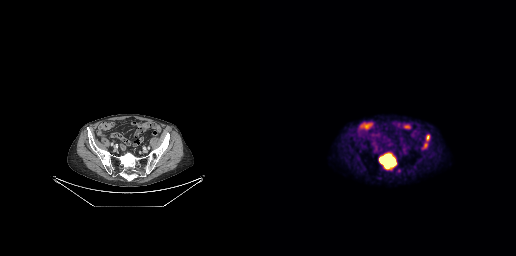
Technique: Left: CT. Right: PSMA PET, same axial level, [18F]PSMA-1007 tracer. acquired on GE Discovery 690. PET matrix 256×256, 2.7 mm in-plane voxel size.
Findings: Coordinates are pixels of the whole 516×256 image, on the PET (right) panel. (showing 2 of 3 foci) PSMA-avid tumor lesion bounding boxes (x0, y0)-(x1, y1): (379, 154)-(396, 168); (427, 135)-(429, 139).